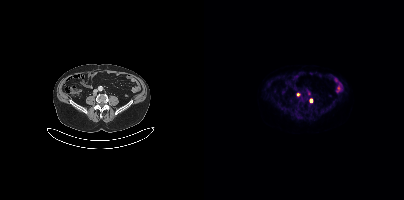
- Two-panel axial: CT | PSMA PET, 18F tracer
- acquired on Siemens Biograph mCT Flow 20
- slice position z = -779 mm
Findings: Coordinates are pixels of the whole 404×200 image, on the PET (right) panel. Small PSMA-avid foci (2 to 4 PET voxels across) near (center x, center y): (311, 100); (297, 94).